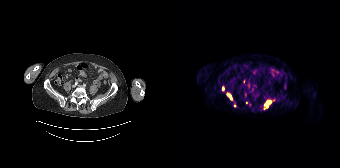
Coordinates are pixels of the whole 340×168 image, on the PET (right) panel. (showing 3 of 5 foci) PSMA-avid tumor lesion bounding box (x0,y0,x1,y1): [265,101,270,104]. Small PSMA-avid foci (2 to 4 PET voxels across) near (center x, center y): (229, 96) (222, 88).